Two-panel axial: CT | PSMA PET, 18F tracer. Acquired on Siemens Biograph mCT Flow 20. Slice position z = -79 mm.
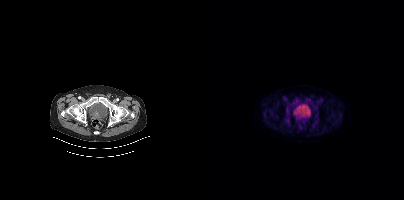
This slice has no annotated PSMA-avid lesion.